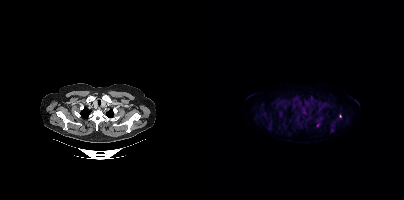
Coordinates are pixels of the whole 404×200 image, on the PET (right) panel. (showing 11 of 12 foci) PSMA-avid tumor lesion bounding boxes (x0,y0,x1,y1): [331,126,334,131]; [303,109,305,113]; [334,120,338,123]. Small PSMA-avid foci (2 to 4 PET voxels across) near (center x, center y): (296, 118); (295, 97); (311, 98); (318, 124); (277, 109); (322, 117); (340, 116); (286, 103).
modality: PSMA PET/CT | tracer: 18F | view: axial